Technique: Two-panel axial: CT | PSMA PET, [18F]PSMA-1007 tracer.
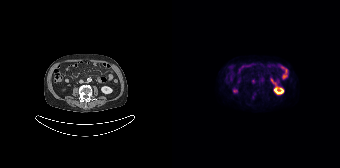
Findings: No PSMA-avid tumor lesions on this slice.